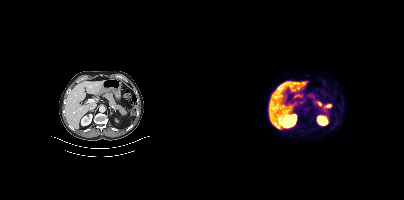
Negative for PSMA-avid disease on this slice.